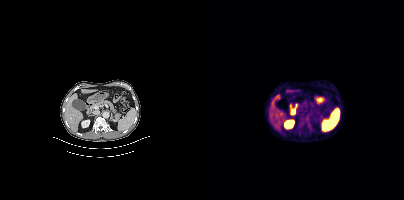
Coordinates are pixels of the whole 404×200 image, on the PET (right) panel. PSMA-avid tumor lesion bounding box (x0, y0)-(x1, y1): (299, 118)-(312, 129).
modality: PSMA PET/CT | tracer: [18F]PSMA-1007 | view: axial